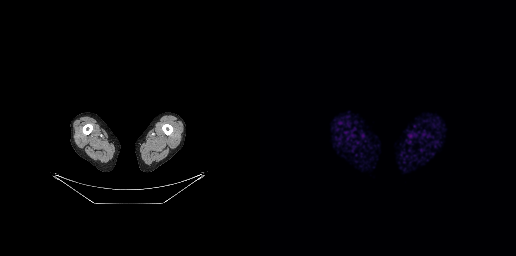
Paired axial CT (left) and PSMA PET (right), 68Ga-PSMA tracer. Slice position z = -991 mm. Negative for PSMA-avid disease on this slice.